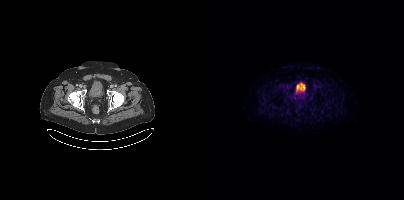
Coordinates are pixels of the whole 404×200 image, on the PET (right) panel. PSMA-avid tumor lesion bounding box (x1, y1, x2, y2): x1=286 y1=84 x2=292 y2=88.